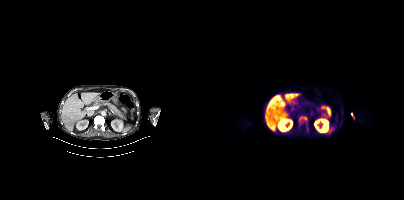
Two-panel axial: CT | PSMA PET, [18F]PSMA-1007 tracer. Acquired on Siemens Biograph mCT Flow 20. Slice 219 of 415. Coordinates are pixels of the whole 404×200 image, on the PET (right) panel. PSMA-avid tumor lesion bounding box (x0,y0,x1,y1): [298,116,307,124].